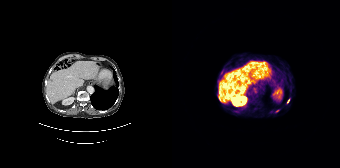
Coordinates are pixels of the whole 340×168 image, on the PET (right) panel. PSMA-avid tumor lesion bounding box (x0,y0,x1,y1): [287,99,289,103]. Small PSMA-avid foci (2 to 4 PET voxels across) near (center x, center y): (277, 110) (254, 88) (220, 100). Left: CT. Right: PSMA PET, same axial level, [68Ga]Ga-PSMA-11 tracer. PET matrix 168×168, 4.1 mm in-plane voxel size.